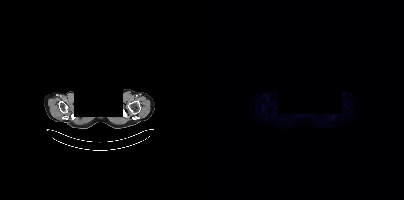
Face de-identified by blanking a block of the head. Paired axial CT (left) and PSMA PET (right), 18F-PSMA tracer. Acquired on Siemens Biograph mCT Flow 20. Slice position z = -895 mm. No tumor lesions annotated on this slice.